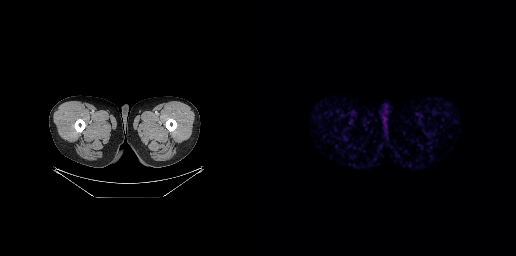
This slice has no annotated PSMA-avid lesion. Paired axial CT (left) and PSMA PET (right), 68Ga tracer. Acquired on GE Discovery 690. Slice position z = -1001 mm. PET matrix 256×256, 2.7 mm in-plane voxel size.